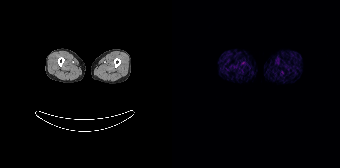
This slice has no annotated PSMA-avid lesion.